Paired axial CT (left) and PSMA PET (right), [18F]PSMA-1007 tracer. Slice 100 of 454.
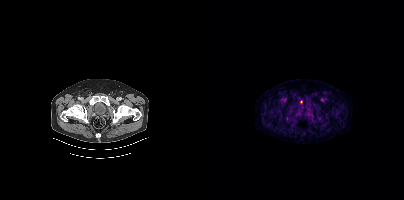
Coordinates are pixels of the whole 404×200 image, on the PET (right) panel. Small PSMA-avid focus (2 to 4 PET voxels across) near (center x, center y): (301, 102).